Paired axial CT (left) and PSMA PET (right), 18F-PSMA tracer.
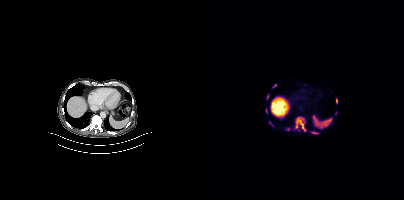
Coordinates are pixels of the whole 404×200 image, on the PET (right) panel. PSMA-avid tumor lesion bounding boxes (partial; 2 more foci not listed):
| # | x0 | y0 | x1 | y1 |
|---|---|---|---|---|
| 1 | 294 | 117 | 305 | 131 |
| 2 | 311 | 131 | 318 | 133 |
| 3 | 269 | 121 | 273 | 126 |
| 4 | 336 | 98 | 337 | 102 |
Small PSMA-avid foci (2 to 4 PET voxels across) near (center x, center y): (267, 96); (275, 85); (266, 110).